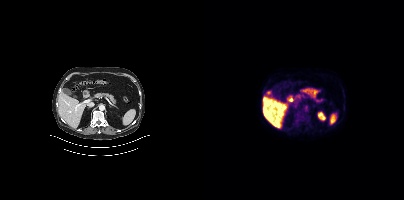
Negative for PSMA-avid disease on this slice.